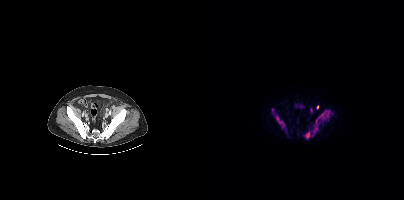
Findings: Coordinates are pixels of the whole 404×200 image, on the PET (right) panel. (showing 4 of 6 foci) PSMA-avid tumor lesion bounding boxes (x0, y0)-(x1, y1): (316, 110)-(329, 123) | (305, 132)-(310, 138) | (277, 117)-(282, 123). Small PSMA-avid focus (2 to 4 PET voxels across) near (center x, center y): (317, 107).
Technique: Paired axial CT (left) and PSMA PET (right), [18F]PSMA-1007 tracer. PET matrix 200×200, 4.1 mm in-plane voxel size.